Two-panel axial: CT | PSMA PET, [18F]PSMA-1007 tracer. Acquired on Siemens Biograph mCT Flow 20. The head region is masked for de-identification.
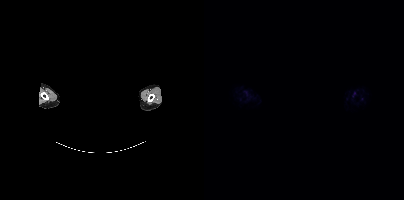
This slice has no annotated PSMA-avid lesion.